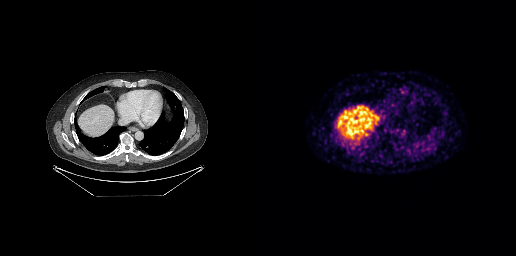
- Paired axial CT (left) and PSMA PET (right), [68Ga]Ga-PSMA-11 tracer
- acquired on GE Discovery 690
- slice 175 of 263
- PET matrix 256×256, 2.7 mm in-plane voxel size
Findings: No PSMA-avid tumor lesions on this slice.